- Paired axial CT (left) and PSMA PET (right), [68Ga]Ga-PSMA-11 tracer
- PET matrix 256×256, 2.7 mm in-plane voxel size
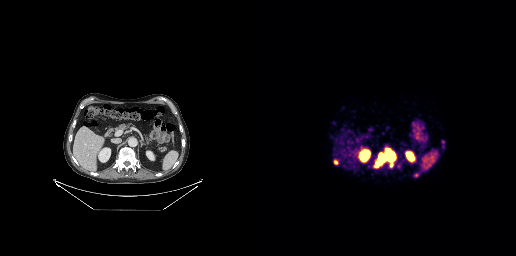
Findings: Coordinates are pixels of the whole 516×256 image, on the PET (right) panel. (showing 4 of 5 foci) PSMA-avid tumor lesion bounding boxes (x0,y0,x1,y1): [375,150,395,167], [334,159,338,164]. Small PSMA-avid foci (2 to 4 PET voxels across) near (center x, center y): (391, 165), (443, 142).